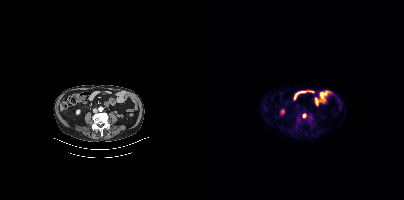
Paired axial CT (left) and PSMA PET (right), [18F]PSMA-1007 tracer. Slice 161 of 452. PET matrix 200×200, 4.1 mm in-plane voxel size. Coordinates are pixels of the whole 404×200 image, on the PET (right) panel. Small PSMA-avid focus (2 to 4 PET voxels across) near (center x, center y): (304, 115).